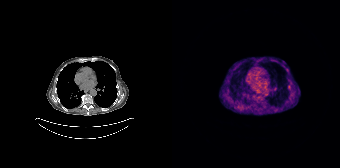
{"image_size":[340,168],"boxes_on":"pet_panel","coord_format":"x0,y0,x1,y1","psma_avid_lesions":false,"modality":"PSMA PET/CT","view":"axial","tracer":"68Ga-PSMA"}